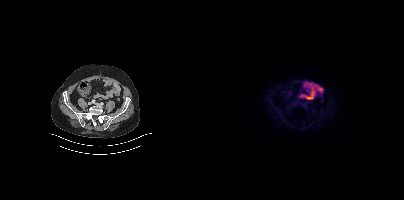
Negative for PSMA-avid disease on this slice.